Left: CT. Right: PSMA PET, same axial level, 68Ga-PSMA tracer. Acquired on GE Discovery 690. Slice position z = -200 mm. PET matrix 256×256, 2.7 mm in-plane voxel size. Head region blanked for anonymization (face removed).
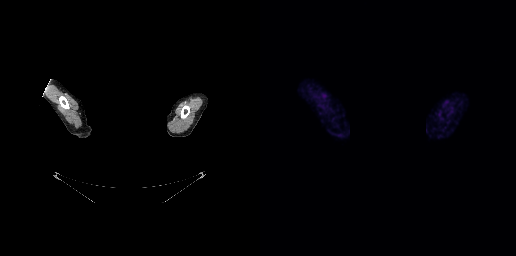
No tumor lesions annotated on this slice.